modality: PSMA PET/CT | tracer: [18F]PSMA-1007 | view: axial | PET matrix: 200×200
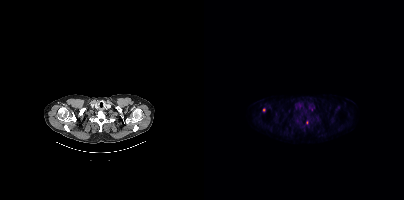
Coordinates are pixels of the whole 404×200 image, on the PET (right) panel. (showing 1 of 2 foci) Small PSMA-avid focus (2 to 4 PET voxels across) near (center x, center y): (264, 110).